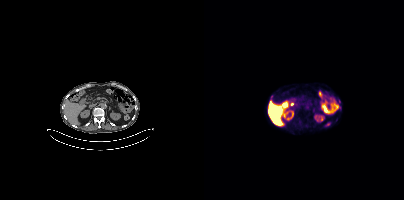
Paired axial CT (left) and PSMA PET (right), 18F-PSMA tracer. Slice 193 of 385. Coordinates are pixels of the whole 404×200 image, on the PET (right) panel. Small PSMA-avid focus (2 to 4 PET voxels across) near (center x, center y): (339, 107).